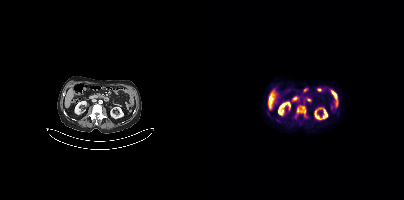
Coordinates are pixels of the whole 404×200 image, on the PET (right) panel. PSMA-avid tumor lesion bounding box (x0,y0,x1,y1): [295,105,307,117].